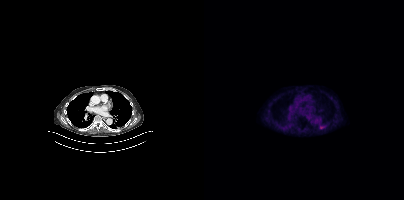
Two-panel axial: CT | PSMA PET, 18F-PSMA tracer. Acquired on Siemens Biograph mCT Flow 20. Coordinates are pixels of the whole 404×200 image, on the PET (right) panel. Small PSMA-avid focus (2 to 4 PET voxels across) near (center x, center y): (321, 127).